Paired axial CT (left) and PSMA PET (right), 18F-PSMA tracer. Acquired on GE Discovery 690. Slice position z = -157 mm. PET matrix 256×256, 2.7 mm in-plane voxel size.
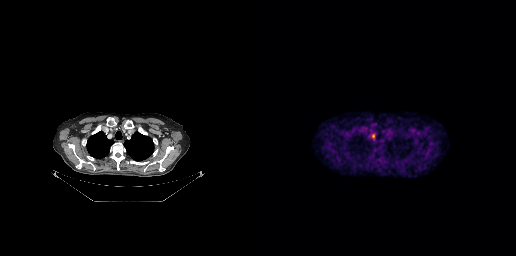
Coordinates are pixels of the whole 516×256 image, on the PET (right) panel. PSMA-avid tumor lesion bounding box (x0, y0)-(x1, y1): (371, 134)-(375, 139).